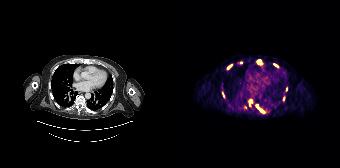
Coordinates are pixels of the whole 340×168 image, on the PET (right) panel. (showing 7 of 11 foci) PSMA-avid tumor lesion bounding boxes (x1, y1, x2, y2): x1=256 y1=105 x2=263 y2=112 | x1=257 y1=60 x2=262 y2=64 | x1=227 y1=64 x2=231 y2=69 | x1=274 y1=64 x2=278 y2=67. Small PSMA-avid foci (2 to 4 PET voxels across) near (center x, center y): (251, 100) | (240, 62) | (283, 98).
modality: PSMA PET/CT | tracer: [68Ga]Ga-PSMA-11 | view: axial